Two-panel axial: CT | PSMA PET, 68Ga tracer. Acquired on GE Discovery 690. Slice 150 of 189. PET matrix 256×256, 2.7 mm in-plane voxel size.
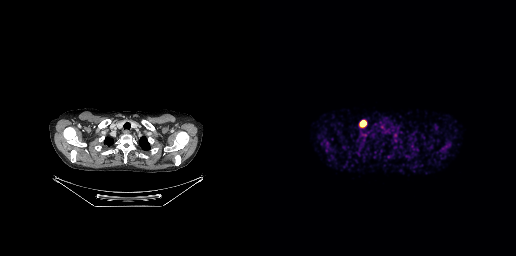
Coordinates are pixels of the whole 516×256 image, on the PET (right) panel. PSMA-avid tumor lesion bounding box (x0,y0,x1,y1): [360,121,365,126].